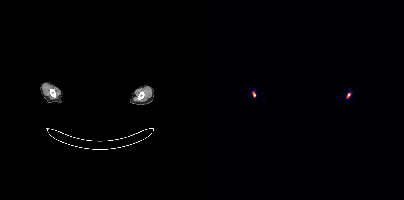
An anonymization step blacked out a rectangle over the head in this scan. Paired axial CT (left) and PSMA PET (right), 68Ga-PSMA tracer. Slice 372 of 393. PET matrix 200×200, 4.1 mm in-plane voxel size. Coordinates are pixels of the whole 404×200 image, on the PET (right) panel. PSMA-avid tumor lesion bounding boxes (x0,y0,x1,y1): [253,92,255,96] [347,93,350,97].